Left: CT. Right: PSMA PET, same axial level, 18F tracer. PET matrix 200×200, 4.1 mm in-plane voxel size.
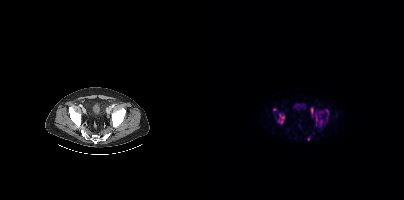
Coordinates are pixels of the whole 404×200 image, on the PET (right) panel. (showing 6 of 10 foci) PSMA-avid tumor lesion bounding boxes (x0,y0,x1,y1): [279,114,284,123], [315,113,317,122], [320,120,322,125], [326,109,328,114]. Small PSMA-avid foci (2 to 4 PET voxels across) near (center x, center y): (308, 138), (274, 109).